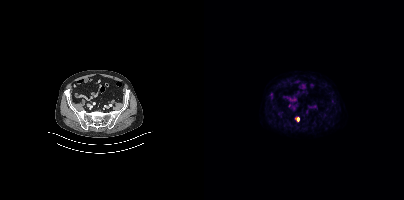
{"modality":"PSMA PET/CT","view":"axial","tracer":"18F","image_size":[404,200],"boxes_on":"pet_panel","coord_format":"x0,y0,x1,y1","partial":true,"lesion_bboxes":[[295,117,299,121]]}